Head region blanked for anonymization (face removed).
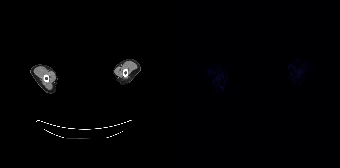
Negative for PSMA-avid disease on this slice.